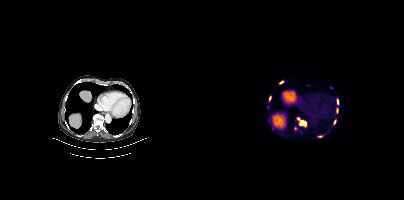
Two-panel axial: CT | PSMA PET, 68Ga-PSMA tracer. Slice 231 of 409. PET matrix 200×200, 4.1 mm in-plane voxel size. Coordinates are pixels of the whole 404×200 image, on the PET (right) panel. (showing 9 of 11 foci) PSMA-avid tumor lesion bounding boxes (x1, y1, x2, y2): x1=299 y1=121 x2=306 y2=126 / x1=337 y1=99 x2=338 y2=103 / x1=318 y1=135 x2=322 y2=137 / x1=336 y1=108 x2=338 y2=112 / x1=334 y1=120 x2=335 y2=124. Small PSMA-avid foci (2 to 4 PET voxels across) near (center x, center y): (270, 97) / (281, 82) / (295, 128) / (268, 120).